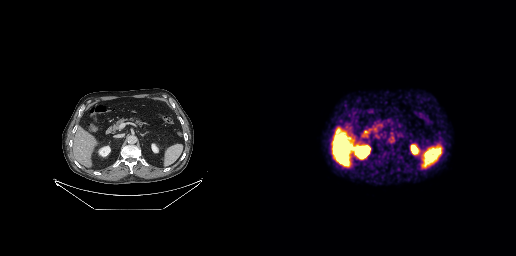
No PSMA-avid tumor lesions on this slice. Paired axial CT (left) and PSMA PET (right), 18F-PSMA tracer.